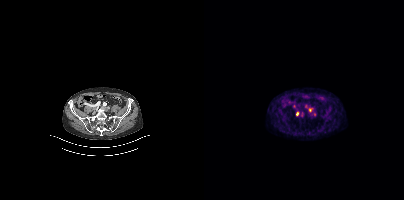
{"modality":"PSMA PET/CT","view":"axial","tracer":"[68Ga]Ga-PSMA-11","image_size":[404,200],"boxes_on":"pet_panel","coord_format":"x0,y0,x1,y1","lesion_bboxes":[],"small_foci_centers":[[294,106],[310,109],[314,114],[302,115],[297,114]]}